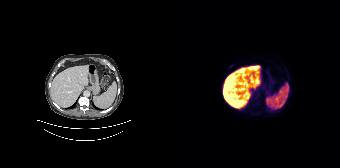
Coordinates are pixels of the whole 340×168 image, on the PET (right) panel. Small PSMA-avid focus (2 to 4 PET voxels across) near (center x, center y): (231, 66).